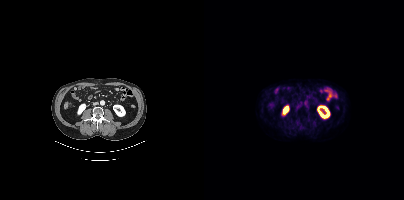
{"modality":"PSMA PET/CT","view":"axial","tracer":"[18F]PSMA-1007","image_size":[404,200],"boxes_on":"pet_panel","coord_format":"x0,y0,x1,y1","psma_avid_lesions":false}